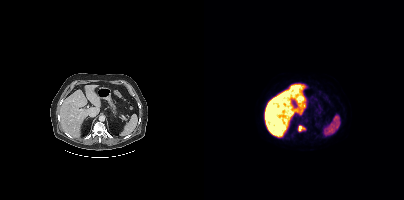
Coordinates are pixels of the whole 404×200 image, on the PET (right) panel. PSMA-avid tumor lesion bounding boxes:
| # | x0 | y0 | x1 | y1 |
|---|---|---|---|---|
| 1 | 298 | 125 | 305 | 131 |
Two-panel axial: CT | PSMA PET, 18F tracer. Acquired on Siemens Biograph mCT Flow 20. Slice 225 of 417. PET matrix 200×200, 4.1 mm in-plane voxel size.